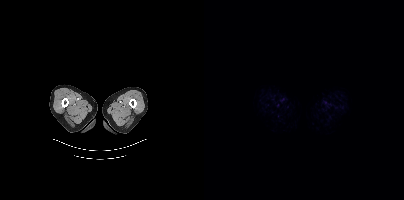
{"modality":"PSMA PET/CT","view":"axial","tracer":"18F-PSMA","image_size":[404,200],"boxes_on":"pet_panel","coord_format":"x0,y0,x1,y1","psma_avid_lesions":false}